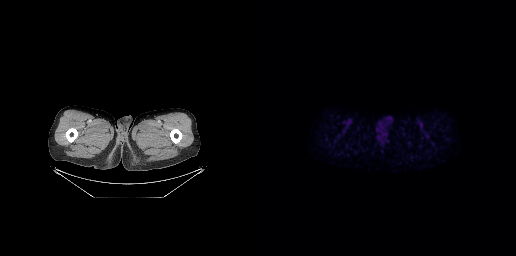
modality: PSMA PET/CT | tracer: [18F]PSMA-1007 | view: axial
This slice has no annotated PSMA-avid lesion.